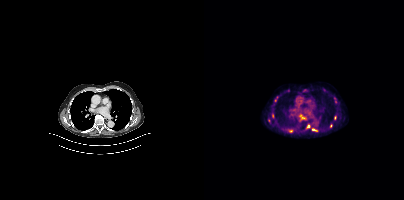
{"image_size":[404,200],"boxes_on":"pet_panel","coord_format":"x0,y0,x1,y1","partial":true,"lesion_bboxes":[[288,129,292,132],[300,115,305,118],[312,128,317,131]],"small_foci_centers":[[308,126],[272,116],[275,100],[268,120],[330,125]],"modality":"PSMA PET/CT","view":"axial","tracer":"[18F]PSMA-1007"}